- Left: CT. Right: PSMA PET, same axial level, [68Ga]Ga-PSMA-11 tracer
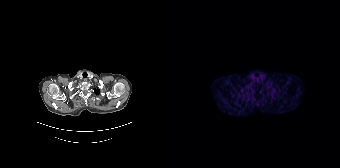
Findings: No tumor lesions annotated on this slice.